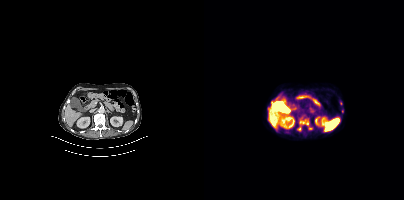
Two-panel axial: CT | PSMA PET, 18F tracer. Acquired on Siemens Biograph mCT Flow 20. Slice 245 of 466. PET matrix 200×200, 4.1 mm in-plane voxel size. Coordinates are pixels of the whole 404×200 image, on the PET (right) panel. PSMA-avid tumor lesion bounding boxes (x0, y0)-(x1, y1): (300, 121)-(309, 125) / (297, 127)-(301, 130). Small PSMA-avid foci (2 to 4 PET voxels across) near (center x, center y): (310, 128) / (340, 103) / (342, 111).